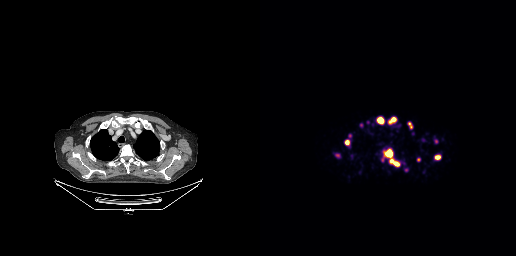
- Paired axial CT (left) and PSMA PET (right), 68Ga-PSMA tracer
- acquired on GE Discovery 690
Findings: Coordinates are pixels of the whole 516×256 image, on the PET (right) panel. PSMA-avid tumor lesion bounding boxes (x0,y0,x1,y1): [384,150,392,156] [390,159,398,165] [378,118,383,122] [408,122,412,128] [435,156,439,158]. Small PSMA-avid foci (2 to 4 PET voxels across) near (center x, center y): (418, 159) (347, 142) (393, 119) (406, 169).